Two-panel axial: CT | PSMA PET, 68Ga-PSMA tracer. Acquired on GE Discovery 690. Slice position z = -763 mm.
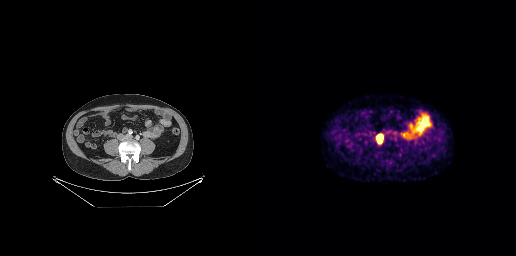
Coordinates are pixels of the whole 516×256 image, on the PET (right) panel. PSMA-avid tumor lesion bounding boxes:
| # | x0 | y0 | x1 | y1 |
|---|---|---|---|---|
| 1 | 376 | 133 | 383 | 144 |